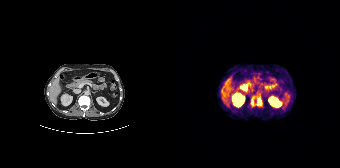
Two-panel axial: CT | PSMA PET, [68Ga]Ga-PSMA-11 tracer. Acquired on Siemens Biograph 64-4R TruePoint. PET matrix 168×168, 4.1 mm in-plane voxel size.
Coordinates are pixels of the whole 340×168 image, on the PET (right) panel. PSMA-avid tumor lesion bounding boxes:
| # | x0 | y0 | x1 | y1 |
|---|---|---|---|---|
| 1 | 251 | 96 | 262 | 106 |